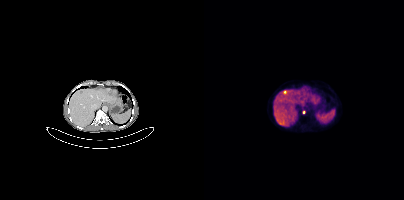
Coordinates are pixels of the whole 404×200 image, on the PET (right) panel. Small PSMA-avid focus (2 to 4 PET voxels across) near (center x, center y): (303, 112).